Paired axial CT (left) and PSMA PET (right), [18F]PSMA-1007 tracer. Acquired on Siemens Biograph mCT Flow 20. PET matrix 200×200, 4.1 mm in-plane voxel size.
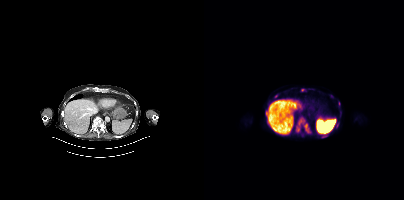
Coordinates are pixels of the whole 404×200 image, on the PET (right) panel. PSMA-avid tumor lesion bounding boxes (partial; 1 more focus not listed):
| # | x0 | y0 | x1 | y1 |
|---|---|---|---|---|
| 1 | 295 | 117 | 311 | 133 |
| 2 | 321 | 135 | 326 | 138 |
| 3 | 336 | 123 | 338 | 127 |
| 4 | 301 | 89 | 305 | 91 |
| 5 | 274 | 94 | 277 | 98 |
Small PSMA-avid foci (2 to 4 PET voxels across) near (center x, center y): (332, 96); (340, 112).